modality: PSMA PET/CT | tracer: 18F | view: axial
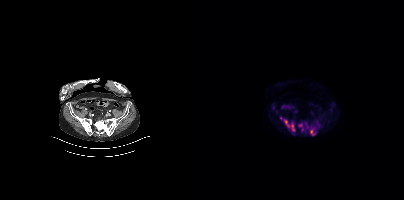
Coordinates are pixels of the whole 404×200 image, on the PET (right) panel. PSMA-avid tumor lesion bounding boxes (x0, y0)-(x1, y1): (280, 117)-(295, 131); (298, 122)-(305, 132); (310, 128)-(316, 135); (313, 119)-(318, 125). Small PSMA-avid focus (2 to 4 PET voxels across) near (center x, center y): (305, 122).